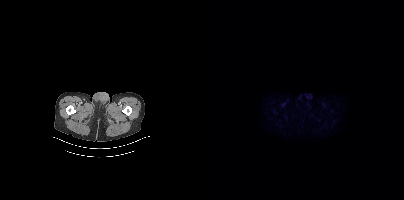
{"modality":"PSMA PET/CT","view":"axial","tracer":"18F","image_size":[404,200],"boxes_on":"pet_panel","coord_format":"x0,y0,x1,y1","psma_avid_lesions":false}